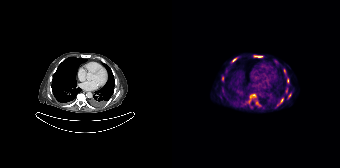
{"modality":"PSMA PET/CT","view":"axial","tracer":"68Ga","image_size":[340,168],"boxes_on":"pet_panel","coord_format":"x0,y0,x1,y1","partial":true,"lesion_bboxes":[[248,94,256,103],[254,56,262,57],[256,101,260,105],[232,58,236,61]],"small_foci_centers":[[284,70],[287,80],[289,95],[280,102],[222,76],[282,98]]}